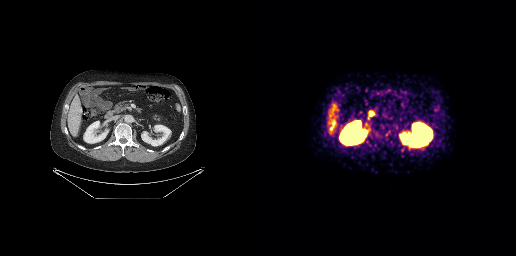
This slice has no annotated PSMA-avid lesion.